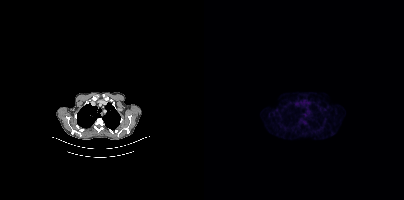
Technique: Left: CT. Right: PSMA PET, same axial level, 18F tracer. slice position z = -1044 mm.
Findings: No PSMA-avid tumor lesions on this slice.